Two-panel axial: CT | PSMA PET, [18F]PSMA-1007 tracer. Slice 129 of 373. PET matrix 200×200, 4.1 mm in-plane voxel size.
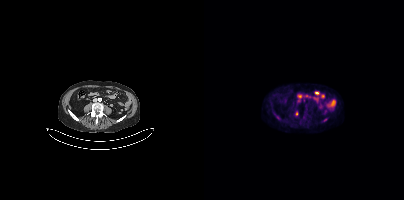
Coordinates are pixels of the whole 404×200 image, on the PET (right) panel. Small PSMA-avid focus (2 to 4 PET voxels across) near (center x, center y): (296, 113).